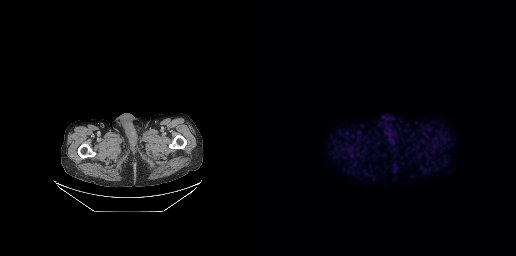
{"image_size":[516,256],"boxes_on":"pet_panel","coord_format":"x0,y0,x1,y1","psma_avid_lesions":false,"modality":"PSMA PET/CT","view":"axial","tracer":"18F-PSMA"}